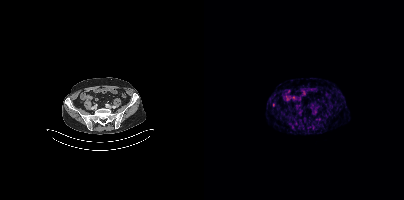
{"image_size":[404,200],"boxes_on":"pet_panel","coord_format":"x0,y0,x1,y1","partial":true,"lesion_bboxes":[],"modality":"PSMA PET/CT","view":"axial","tracer":"[68Ga]Ga-PSMA-11"}